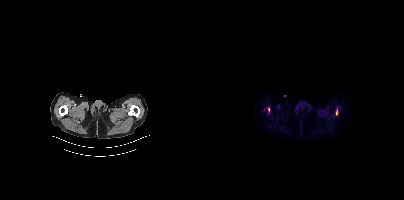
Coordinates are pixels of the whole 404×200 image, on the PET (right) panel. PSMA-avid tumor lesion bounding boxes:
| # | x0 | y0 | x1 | y1 |
|---|---|---|---|---|
| 1 | 336 | 108 | 337 | 115 |
| 2 | 268 | 107 | 269 | 111 |
Paired axial CT (left) and PSMA PET (right), 18F-PSMA tracer. PET matrix 200×200, 4.1 mm in-plane voxel size.